Technique: Left: CT. Right: PSMA PET, same axial level, 68Ga tracer. acquired on Siemens Biograph mCT Flow 20. PET matrix 200×200, 4.1 mm in-plane voxel size.
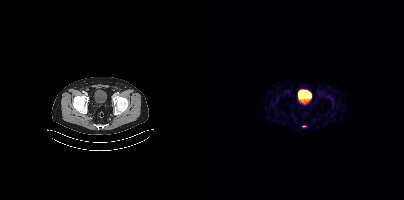
Findings: Coordinates are pixels of the whole 404×200 image, on the PET (right) panel. PSMA-avid tumor lesion bounding box (x0, y0)-(x1, y1): (302, 125)-(306, 127).